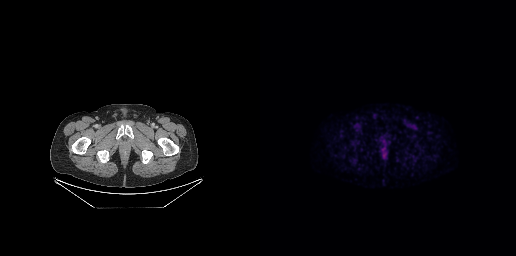
Coordinates are pixels of the whole 516×256 image, on the PET (right) panel. Small PSMA-avid focus (2 to 4 PET voxels across) near (center x, center y): (404, 121).